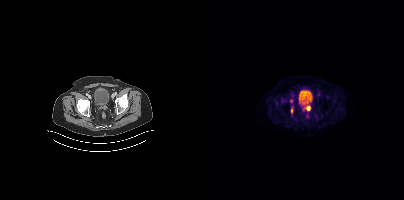
Coordinates are pixels of the whole 404×200 image, on the PET (right) panel. PSMA-avid tumor lesion bounding box (x1, y1, x2, y2): x1=306 y1=106 x2=310 y2=110. Small PSMA-avid foci (2 to 4 PET voxels across) near (center x, center y): (291, 110); (291, 100); (303, 109).